- de-identified by setting a box covering the face to black before release
- Two-panel axial: CT | PSMA PET, 18F tracer
- slice position z = -223 mm
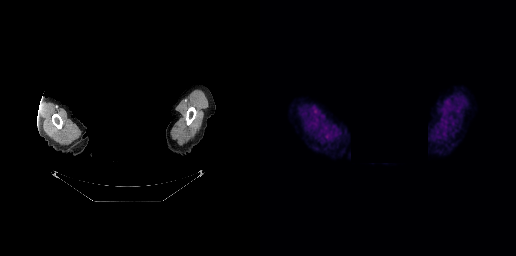
Findings: Negative for PSMA-avid disease on this slice.